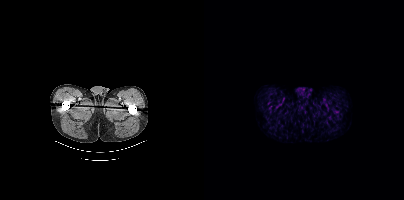
modality: PSMA PET/CT | tracer: 18F-PSMA | view: axial | PET matrix: 200×200
No tumor lesions annotated on this slice.